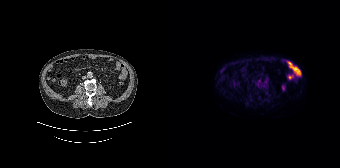
Findings: Coordinates are pixels of the whole 340×168 image, on the PET (right) panel. PSMA-avid tumor lesion bounding box (x0,y0,x1,y1): [264,78,267,82].
- Paired axial CT (left) and PSMA PET (right), 18F tracer
- acquired on Siemens Biograph 64-4R TruePoint
- PET matrix 168×168, 4.1 mm in-plane voxel size